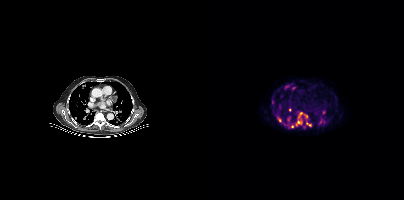
- Left: CT. Right: PSMA PET, same axial level, [18F]PSMA-1007 tracer
- PET matrix 200×200, 4.1 mm in-plane voxel size
Findings: Coordinates are pixels of the whole 404×200 image, on the PET (right) panel. (showing 10 of 14 foci) PSMA-avid tumor lesion bounding boxes (x0, y0)-(x1, y1): (295, 120)-(302, 126); (322, 110)-(325, 114); (277, 117)-(281, 122); (306, 122)-(311, 125). Small PSMA-avid foci (2 to 4 PET voxels across) near (center x, center y): (286, 86); (293, 88); (292, 126); (299, 113); (306, 116); (289, 110).